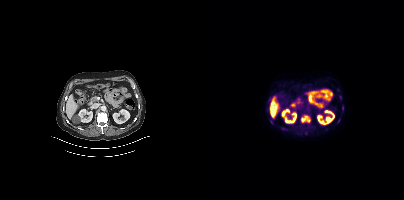
Coordinates are pixels of the whole 404×200 image, on the PET (right) panel. PSMA-avid tumor lesion bounding boxes:
| # | x0 | y0 | x1 | y1 |
|---|---|---|---|---|
| 1 | 301 | 115 | 310 | 122 |
| 2 | 342 | 106 | 343 | 110 |
Small PSMA-avid foci (2 to 4 PET voxels across) near (center x, center y): (338, 120); (270, 120); (282, 127).
Left: CT. Right: PSMA PET, same axial level, 18F tracer.